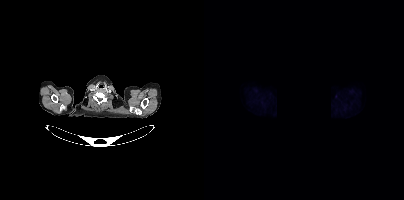
{"modality":"PSMA PET/CT","view":"axial","tracer":"18F-PSMA","image_size":[404,200],"boxes_on":"pet_panel","coord_format":"x0,y0,x1,y1","redaction":"rectangular block set to black","psma_avid_lesions":false}